Technique: Paired axial CT (left) and PSMA PET (right), [18F]PSMA-1007 tracer. acquired on Siemens Biograph mCT Flow 20.
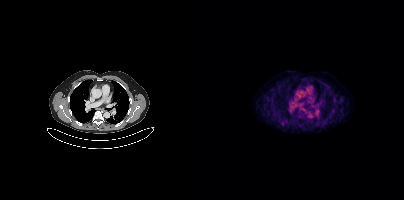
Findings: Coordinates are pixels of the whole 404×200 image, on the PET (right) panel. Small PSMA-avid focus (2 to 4 PET voxels across) near (center x, center y): (282, 123).